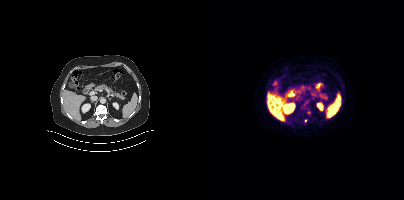
Coordinates are pixels of the whole 404×200 image, on the PET (right) panel. Small PSMA-avid focus (2 to 4 PET voxels across) near (center x, center y): (305, 120).